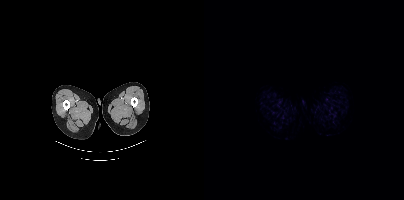
modality: PSMA PET/CT | tracer: 18F | view: axial
Negative for PSMA-avid disease on this slice.